Technique: Paired axial CT (left) and PSMA PET (right), 18F-PSMA tracer. PET matrix 200×200, 4.1 mm in-plane voxel size.
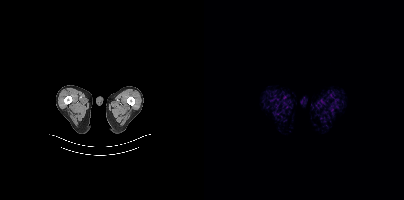
Findings: This slice has no annotated PSMA-avid lesion.